modality: PSMA PET/CT | tracer: [18F]PSMA-1007 | view: axial | PET matrix: 200×200
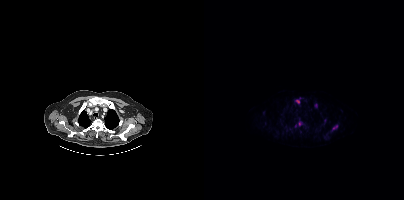
Coordinates are pixels of the whole 404×200 image, on the PET (right) panel. PSMA-avid tumor lesion bounding box (x0, y0)-(x1, y1): (333, 125)-(336, 129). Small PSMA-avid foci (2 to 4 PET voxels across) near (center x, center y): (297, 101) / (315, 105) / (299, 123) / (295, 126).